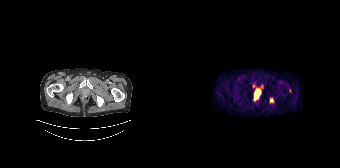
Paired axial CT (left) and PSMA PET (right), [68Ga]Ga-PSMA-11 tracer. Acquired on Siemens Biograph 64-4R TruePoint.
Coordinates are pixels of the whole 340×168 image, on the PET (right) panel. PSMA-avid tumor lesion bounding boxes:
| # | x0 | y0 | x1 | y1 |
|---|---|---|---|---|
| 1 | 270 | 98 | 273 | 102 |